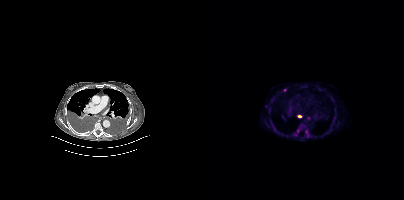
Two-panel axial: CT | PSMA PET, [18F]PSMA-1007 tracer. Acquired on Siemens Biograph mCT Flow 20. Slice position z = -1298 mm. PET matrix 200×200, 4.1 mm in-plane voxel size. Coordinates are pixels of the whole 404×200 image, on the PET (right) panel. PSMA-avid tumor lesion bounding boxes (x0, y0)-(x1, y1): (297, 124)-(304, 132) / (305, 130)-(310, 137). Small PSMA-avid foci (2 to 4 PET voxels across) near (center x, center y): (284, 90) / (308, 118) / (299, 116) / (295, 134).